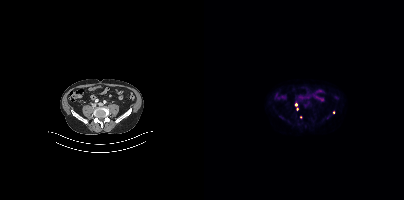
Technique: Left: CT. Right: PSMA PET, same axial level, [18F]PSMA-1007 tracer. PET matrix 200×200, 4.1 mm in-plane voxel size.
Findings: Only PSMA-avid lesion pieces thinner than 2 PET voxels on this slice (not listed).